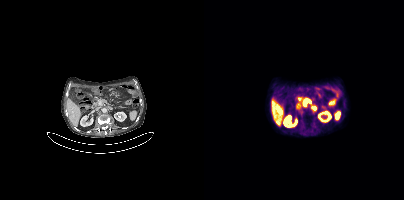
Coordinates are pixels of the whole 404×200 image, on the PET (right) panel. (showing 2 of 3 foci) PSMA-avid tumor lesion bounding boxes (x1, y1, x2, y2): x1=303 y1=98 x2=311 y2=106 | x1=298 y1=97 x2=302 y2=101.